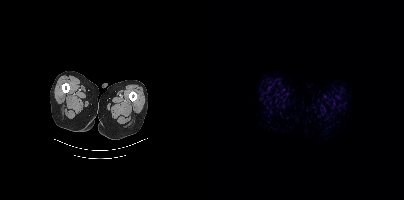
{"modality":"PSMA PET/CT","view":"axial","tracer":"[18F]PSMA-1007","image_size":[404,200],"boxes_on":"pet_panel","coord_format":"x0,y0,x1,y1","psma_avid_lesions":false}